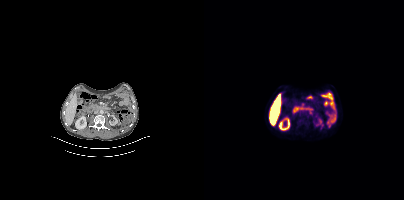
{"modality":"PSMA PET/CT","view":"axial","tracer":"18F","image_size":[404,200],"boxes_on":"pet_panel","coord_format":"x0,y0,x1,y1","lesion_bboxes":[],"small_foci_centers":[[310,112]]}